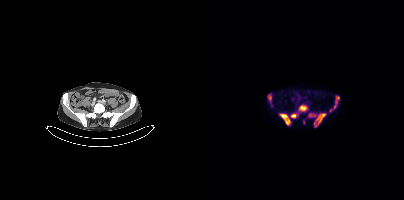
Left: CT. Right: PSMA PET, same axial level, 18F tracer. Slice position z = -1380 mm.
Coordinates are pixels of the whole 404×200 image, on the PET (right) panel. PSMA-avid tumor lesion bounding boxes (partial; 2 more foci not listed):
| # | x0 | y0 | x1 | y1 |
|---|---|---|---|---|
| 1 | 308 | 113 | 326 | 127 |
| 2 | 279 | 113 | 290 | 125 |
| 3 | 298 | 104 | 307 | 111 |
| 4 | 334 | 96 | 339 | 108 |
| 5 | 268 | 94 | 271 | 101 |
| 6 | 290 | 114 | 296 | 118 |
Small PSMA-avid focus (2 to 4 PET voxels across) near (center x, center y): (330, 110).